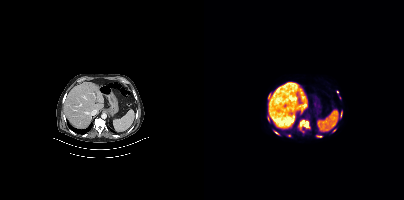
modality: PSMA PET/CT | tracer: 18F | view: axial | PET matrix: 200×200
Coordinates are pixels of the whole 404×200 image, on the PET (right) panel. (showing 4 of 7 foci) PSMA-avid tumor lesion bounding boxes (x1, y1, x2, y2): x1=304 y1=121 x2=308 y2=127; x1=300 y1=120 x2=304 y2=125; x1=274 y1=131 x2=278 y2=134; x1=317 y1=136 x2=321 y2=137.